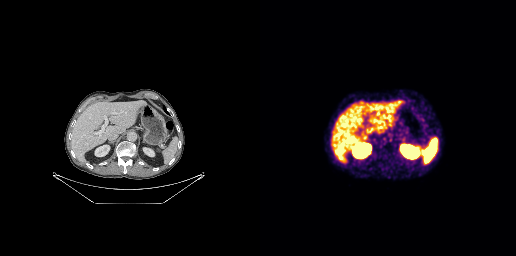
{"modality":"PSMA PET/CT","view":"axial","tracer":"68Ga-PSMA","image_size":[516,256],"boxes_on":"pet_panel","coord_format":"x0,y0,x1,y1","lesion_bboxes":[[388,134,392,141],[383,137,386,144]]}